Left: CT. Right: PSMA PET, same axial level, 18F-PSMA tracer. Acquired on Siemens Biograph mCT Flow 20. Slice position z = -1416 mm. PET matrix 200×200, 4.1 mm in-plane voxel size.
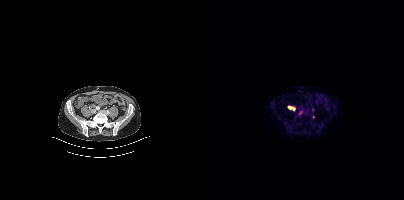
Coordinates are pixels of the whole 404×200 image, on the PET (right) panel. (showing 2 of 3 foci) PSMA-avid tumor lesion bounding box (x0,y0,x1,y1): [288,106,294,110]. Small PSMA-avid focus (2 to 4 PET voxels across) near (center x, center y): (313, 116).